Technique: Paired axial CT (left) and PSMA PET (right), [18F]PSMA-1007 tracer. acquired on GE Discovery 690.
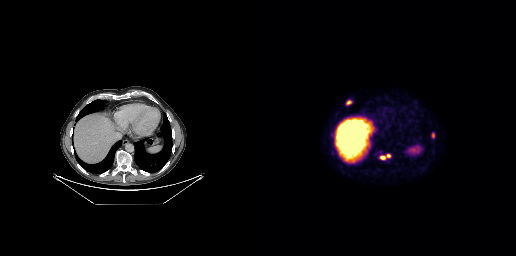
Findings: Coordinates are pixels of the whole 516×256 image, on the PET (right) panel. PSMA-avid tumor lesion bounding boxes (x0, y0)-(x1, y1): (379, 154)-(390, 159) / (346, 100)-(352, 105) / (431, 132)-(435, 138).